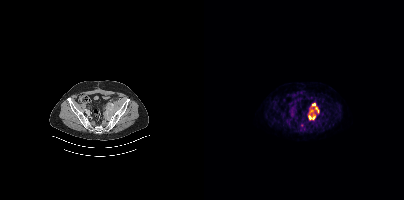
Coordinates are pixels of the whole 404×200 image, on the PET (right) panel. PSMA-avid tumor lesion bounding box (x0, y0)-(x1, y1): (308, 103)-(319, 120).